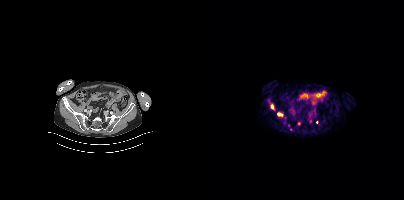
Two-panel axial: CT | PSMA PET, [18F]PSMA-1007 tracer. PET matrix 200×200, 4.1 mm in-plane voxel size.
Coordinates are pixels of the whole 404×200 image, on the PET (right) panel. PSMA-avid tumor lesion bounding boxes (partial; 1 more focus not listed):
| # | x0 | y0 | x1 | y1 |
|---|---|---|---|---|
| 1 | 277 | 112 | 282 | 116 |
| 2 | 271 | 104 | 274 | 109 |
Small PSMA-avid foci (2 to 4 PET voxels across) near (center x, center y): (299, 123); (316, 122); (290, 129).